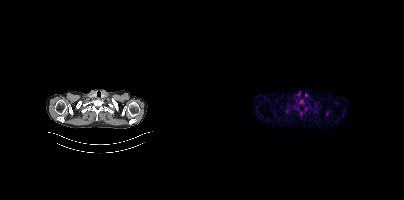
Coordinates are pixels of the whole 404×200 image, on the PET (right) panel. PSMA-avid tumor lesion bounding box (x1, y1, x2, y2): x1=326 y1=111 x2=328 y2=115.
modality: PSMA PET/CT | tracer: 18F | view: axial